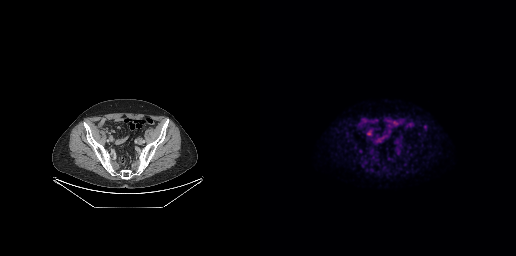
- Two-panel axial: CT | PSMA PET, 18F tracer
- PET matrix 256×256, 2.7 mm in-plane voxel size
Findings: Coordinates are pixels of the whole 516×256 image, on the PET (right) panel. Small PSMA-avid focus (2 to 4 PET voxels across) near (center x, center y): (368, 133).